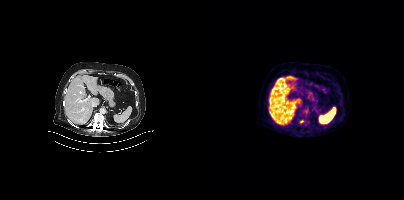
- Paired axial CT (left) and PSMA PET (right), 18F tracer
- PET matrix 200×200, 4.1 mm in-plane voxel size
Findings: Coordinates are pixels of the whole 404×200 image, on the PET (right) panel. (showing 1 of 2 foci) Small PSMA-avid focus (2 to 4 PET voxels across) near (center x, center y): (301, 121).